modality: PSMA PET/CT | tracer: 68Ga-PSMA | view: axial | deidentification: privacy mask over head
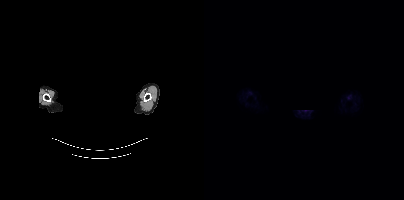
Negative for PSMA-avid disease on this slice.